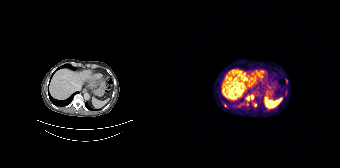
Two-panel axial: CT | PSMA PET, 68Ga tracer.
Coordinates are pixels of the whole 340×168 image, on the PET (right) panel. PSMA-avid tumor lesion bounding boxes:
| # | x0 | y0 | x1 | y1 |
|---|---|---|---|---|
| 1 | 254 | 103 | 256 | 107 |
Small PSMA-avid foci (2 to 4 PET voxels across) near (center x, center y): (248, 97); (225, 105); (247, 103); (252, 97).